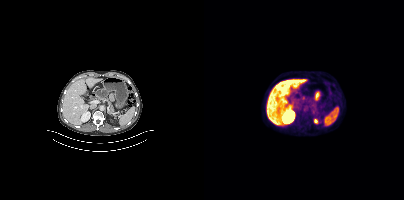
Negative for PSMA-avid disease on this slice. Paired axial CT (left) and PSMA PET (right), 18F tracer. Slice 235 of 429.